- Two-panel axial: CT | PSMA PET, 18F tracer
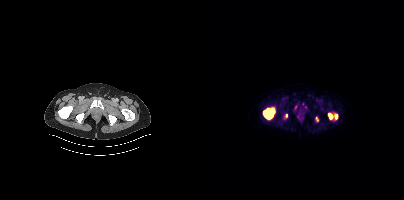
Findings: Coordinates are pixels of the whole 404×200 image, on the PET (right) panel. (showing 4 of 5 foci) PSMA-avid tumor lesion bounding boxes (x0, y0)-(x1, y1): (263, 108)-(274, 119) / (328, 113)-(332, 119) / (335, 114)-(337, 119). Small PSMA-avid focus (2 to 4 PET voxels across) near (center x, center y): (286, 115).